Left: CT. Right: PSMA PET, same axial level, 18F tracer. Slice 190 of 413.
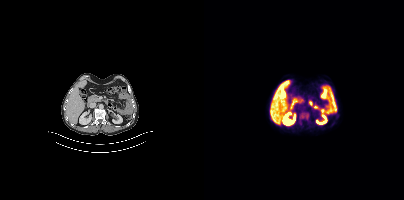
No tumor lesions annotated on this slice.